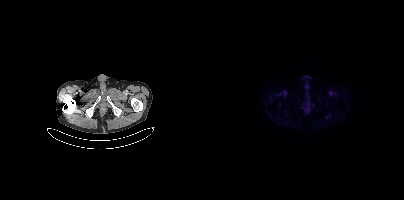
This slice has no annotated PSMA-avid lesion.